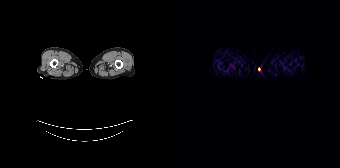
modality: PSMA PET/CT | tracer: 68Ga | view: axial | PET matrix: 168×168
This slice has no annotated PSMA-avid lesion.